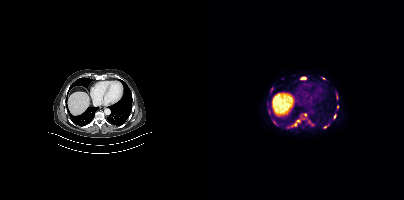
Coordinates are pixels of the whole 404×200 image, on the PET (right) panel. (showing 7 of 9 foci) PSMA-avid tumor lesion bounding boxes (x1, y1, x2, y2): x1=293 y1=120 x2=298 y2=126; x1=301 y1=77 x2=305 y2=79; x1=336 y1=93 x2=338 y2=98. Small PSMA-avid foci (2 to 4 PET voxels across) near (center x, center y): (337, 107); (334, 116); (323, 78); (324, 126).